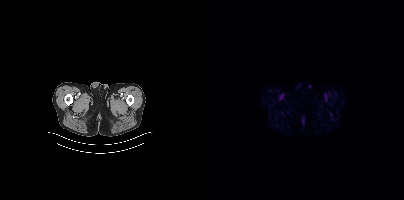
- Left: CT. Right: PSMA PET, same axial level, 18F-PSMA tracer
- acquired on Siemens Biograph mCT Flow 20
- slice position z = -1112 mm
- PET matrix 200×200, 4.1 mm in-plane voxel size
Findings: Negative for PSMA-avid disease on this slice.